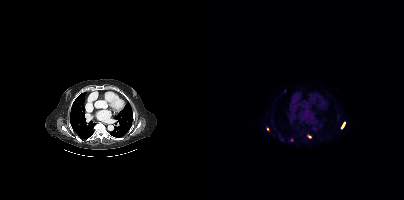
{"modality":"PSMA PET/CT","view":"axial","tracer":"18F","image_size":[404,200],"boxes_on":"pet_panel","coord_format":"x0,y0,x1,y1","partial":true,"lesion_bboxes":[[307,134,311,138],[341,122,345,128]],"small_foci_centers":[[267,128]]}